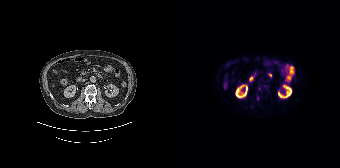
Coordinates are pixels of the whole 340×168 image, on the PET (right) panel. Small PSMA-avid foci (2 to 4 PET voxels across) near (center x, center y): (259, 88) (257, 98). Left: CT. Right: PSMA PET, same axial level, 18F-PSMA tracer. Acquired on Siemens Biograph 64-4R TruePoint. Slice 71 of 165. PET matrix 168×168, 4.1 mm in-plane voxel size.